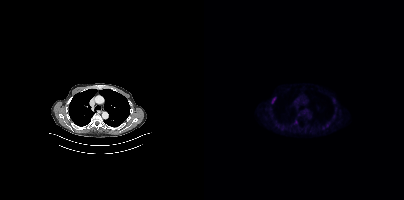
Coordinates are pixels of the whole 404×200 image, on the PET (right) panel. PSMA-avid tumor lesion bounding box (x0,y0,x1,y1): [271,97,275,102].
modality: PSMA PET/CT | tracer: 18F | view: axial | PET matrix: 200×200